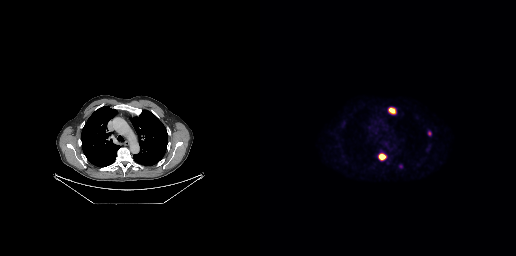
Coordinates are pixels of the whole 516×256 image, on the PET (right) panel. PSMA-avid tumor lesion bounding boxes (x0,y0,x1,y1): [388,107,396,114]; [378,153,386,160]; [428,131,431,135].